Technique: Two-panel axial: CT | PSMA PET, 18F tracer.
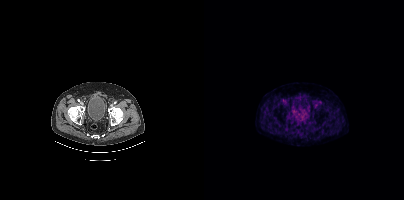
Findings: This slice has no annotated PSMA-avid lesion.